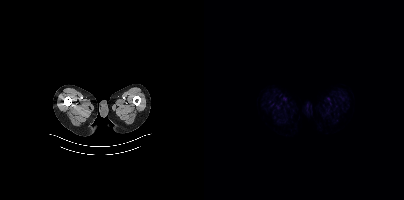
No tumor lesions annotated on this slice. Two-panel axial: CT | PSMA PET, 18F tracer. Acquired on Siemens Biograph mCT Flow 20.